modality: PSMA PET/CT | tracer: 68Ga | view: axial | PET matrix: 200×200
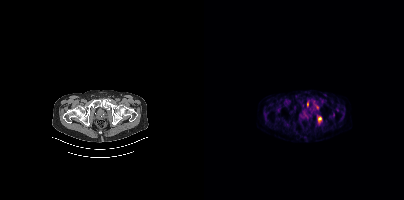
Coordinates are pixels of the whole 404×200 image, on the PET (right) panel. PSMA-avid tumor lesion bounding boxes (x0, y0)-(x1, y1): (318, 117)-(321, 122) | (307, 100)-(309, 106).